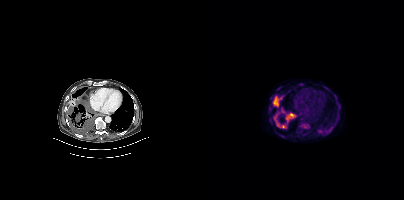
Two-panel axial: CT | PSMA PET, 18F-PSMA tracer. Acquired on Siemens Biograph mCT Flow 20.
Coordinates are pixels of the whole 404×200 image, on the PET (right) panel. PSMA-avid tumor lesion bounding boxes:
| # | x0 | y0 | x1 | y1 |
|---|---|---|---|---|
| 1 | 272 | 96 | 281 | 107 |
| 2 | 273 | 117 | 286 | 128 |
| 3 | 285 | 113 | 293 | 121 |
| 4 | 301 | 123 | 308 | 128 |
| 5 | 281 | 109 | 284 | 113 |